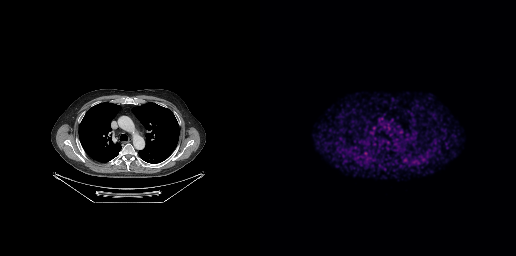
No tumor lesions annotated on this slice.